Left: CT. Right: PSMA PET, same axial level, [18F]PSMA-1007 tracer. Acquired on Siemens Biograph mCT Flow 20.
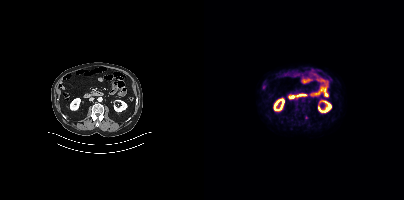
Coordinates are pixels of the whole 404×200 image, on the PET (right) panel. Small PSMA-avid focus (2 to 4 PET voxels across) near (center x, center y): (306, 117).